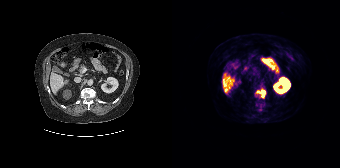
Findings: Coordinates are pixels of the whole 340×168 image, on the PET (right) panel. PSMA-avid tumor lesion bounding box (x1, y1, x2, y2): x1=256 y1=89 x2=265 y2=97.
- Two-panel axial: CT | PSMA PET, 68Ga-PSMA tracer